modality: PSMA PET/CT | tracer: 68Ga-PSMA | view: axial | PET matrix: 200×200
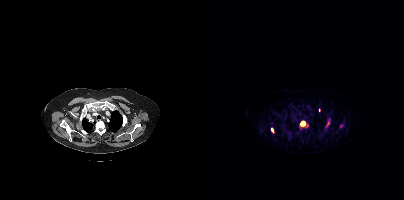
Coordinates are pixels of the whole 404×200 image, on the PET (right) panel. PSMA-avid tumor lesion bounding boxes (x0, y0)-(x1, y1): (299, 121)-(308, 129) | (325, 118)-(330, 128) | (271, 128)-(274, 133). Small PSMA-avid foci (2 to 4 PET voxels across) near (center x, center y): (341, 125) | (319, 109).